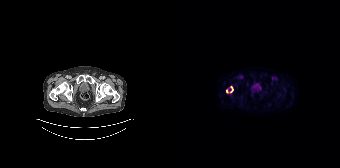
Coordinates are pixels of the whole 340×168 image, on the PET (right) panel. PSMA-avid tumor lesion bounding boxes (x0,y0,x1,y1): [230,86,233,92] [226,89,228,93].
modality: PSMA PET/CT | tracer: 18F | view: axial | PET matrix: 168×168